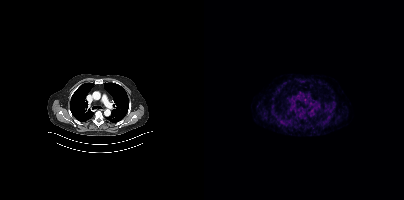
{"modality":"PSMA PET/CT","view":"axial","tracer":"[18F]PSMA-1007","image_size":[404,200],"boxes_on":"pet_panel","coord_format":"x0,y0,x1,y1","lesion_bboxes":[],"small_foci_centers":[[283,122]]}